Two-panel axial: CT | PSMA PET, 18F-PSMA tracer.
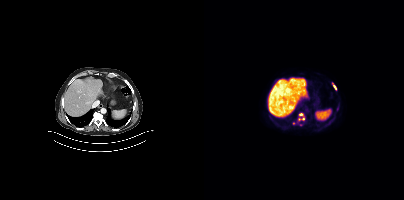
Coordinates are pixels of the whole 404×200 image, on the PET (right) panel. PSMA-avid tumor lesion bounding boxes (partial; 1 more focus not listed):
| # | x0 | y0 | x1 | y1 |
|---|---|---|---|---|
| 1 | 298 | 113 | 304 | 120 |
| 2 | 332 | 83 | 336 | 89 |
Small PSMA-avid focus (2 to 4 PET voxels across) near (center x, center y): (337, 108).